Technique: Left: CT. Right: PSMA PET, same axial level, 68Ga-PSMA tracer. slice position z = -580 mm. PET matrix 256×256, 2.7 mm in-plane voxel size.
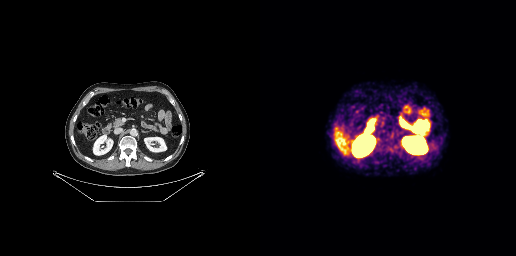
Findings: No PSMA-avid tumor lesions on this slice.